Left: CT. Right: PSMA PET, same axial level, 18F-PSMA tracer. PET matrix 256×256, 2.7 mm in-plane voxel size.
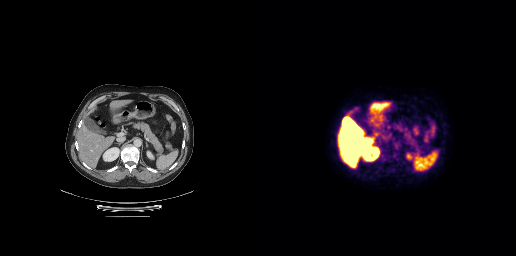
This slice has no annotated PSMA-avid lesion.